deidentification: rectangular block over head set to black | modality: PSMA PET/CT | tracer: 18F | view: axial
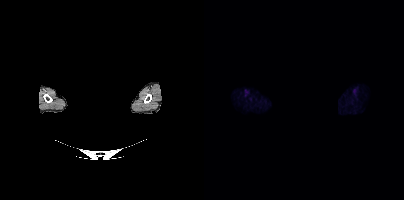
This slice has no annotated PSMA-avid lesion.